Technique: Paired axial CT (left) and PSMA PET (right), 18F-PSMA tracer. acquired on Siemens Biograph mCT Flow 20.
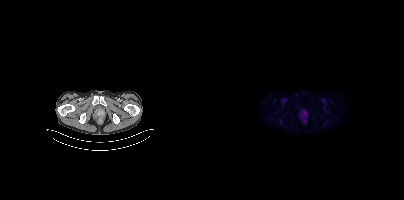
Findings: Coordinates are pixels of the whole 404×200 image, on the PET (right) panel. Small PSMA-avid foci (2 to 4 PET voxels across) near (center x, center y): (304, 121) / (304, 112).